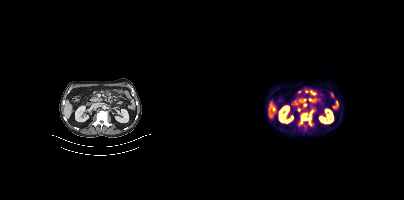
Left: CT. Right: PSMA PET, same axial level, [18F]PSMA-1007 tracer. Acquired on Siemens Biograph mCT Flow 20. Slice position z = -714 mm. Coordinates are pixels of the whole 404×200 image, on the PET (right) panel. PSMA-avid tumor lesion bounding box (x0, y0)-(x1, y1): (298, 113)-(313, 127). Small PSMA-avid foci (2 to 4 PET voxels across) near (center x, center y): (305, 105) | (298, 109).